Paired axial CT (left) and PSMA PET (right), [18F]PSMA-1007 tracer. Acquired on Siemens Biograph mCT Flow 20. PET matrix 200×200, 4.1 mm in-plane voxel size.
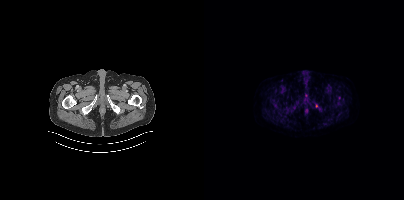
No tumor lesions annotated on this slice.